- Two-panel axial: CT | PSMA PET, 18F tracer
- slice position z = -506 mm
- PET matrix 200×200, 4.1 mm in-plane voxel size
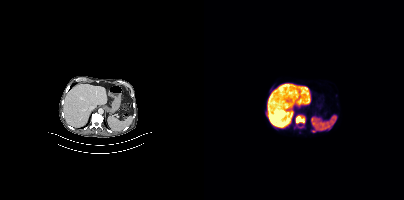
Findings: Coordinates are pixels of the whole 404×200 image, on the PET (right) panel. PSMA-avid tumor lesion bounding boxes (x1, y1, x2, y2): x1=295 y1=115 x2=305 y2=123; x1=312 y1=130 x2=316 y2=132.